Paired axial CT (left) and PSMA PET (right), 18F-PSMA tracer. Acquired on Siemens Biograph mCT Flow 20. PET matrix 200×200, 4.1 mm in-plane voxel size.
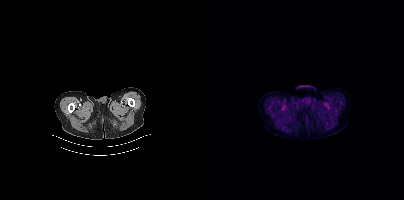
No PSMA-avid tumor lesions on this slice.